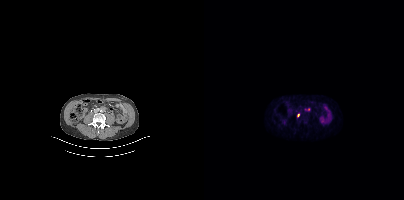
- Left: CT. Right: PSMA PET, same axial level, [18F]PSMA-1007 tracer
- PET matrix 200×200, 4.1 mm in-plane voxel size
Findings: Coordinates are pixels of the whole 404×200 image, on the PET (right) panel. (showing 2 of 3 foci) PSMA-avid tumor lesion bounding box (x1, y1, x2, y2): x1=305 y1=108 x2=310 y2=111. Small PSMA-avid focus (2 to 4 PET voxels across) near (center x, center y): (298, 115).